Two-panel axial: CT | PSMA PET, [18F]PSMA-1007 tracer. PET matrix 200×200, 4.1 mm in-plane voxel size.
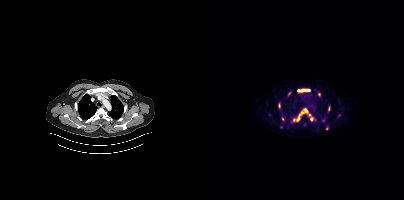
Coordinates are pixels of the whole 404×200 image, on the PET (right) panel. (showing 8 of 11 foci) PSMA-avid tumor lesion bounding boxes (x0, y0)-(x1, y1): (293, 109)-(307, 121) / (297, 89)-(310, 91) / (278, 103)-(280, 107) / (328, 106)-(329, 110). Small PSMA-avid foci (2 to 4 PET voxels across) near (center x, center y): (311, 119) / (319, 94) / (282, 119) / (326, 128).